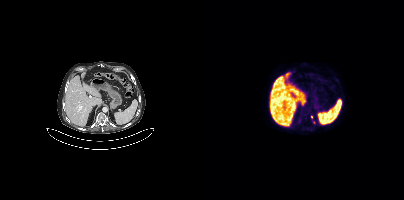
{"modality":"PSMA PET/CT","view":"axial","tracer":"18F","image_size":[404,200],"boxes_on":"pet_panel","coord_format":"x0,y0,x1,y1","partial":true,"lesion_bboxes":[],"small_foci_centers":[[311,117]]}